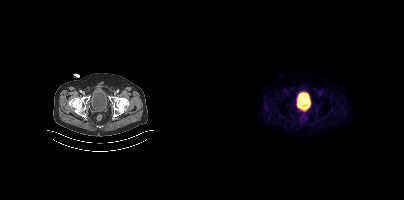
{"modality":"PSMA PET/CT","view":"axial","tracer":"68Ga-PSMA","image_size":[404,200],"boxes_on":"pet_panel","coord_format":"x0,y0,x1,y1","psma_avid_lesions":false}